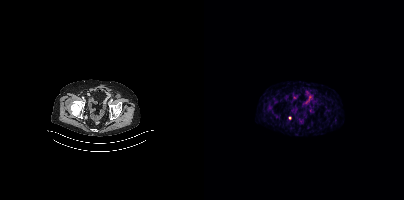
Only PSMA-avid lesion pieces thinner than 2 PET voxels on this slice (not listed).
modality: PSMA PET/CT | tracer: 68Ga-PSMA | view: axial | PET matrix: 200×200